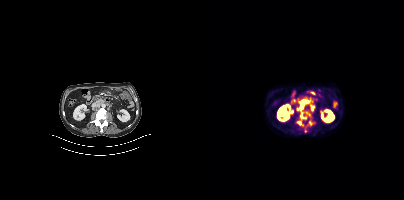
Coordinates are pixels of the whole 404×200 image, on the PET (right) panel. PSMA-avid tumor lesion bounding boxes (x0, y0)-(x1, y1): (297, 100)-(308, 119); (297, 121)-(311, 131). Small PSMA-avid foci (2 to 4 PET voxels across) near (center x, center y): (312, 108); (306, 112); (309, 114).